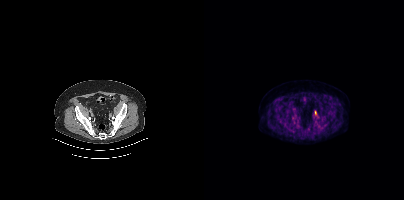
{"modality":"PSMA PET/CT","view":"axial","tracer":"18F","image_size":[404,200],"boxes_on":"pet_panel","coord_format":"x0,y0,x1,y1","lesion_bboxes":[],"small_foci_centers":[[315,112]]}